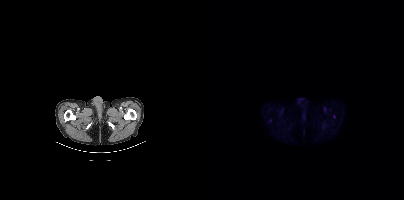
No tumor lesions annotated on this slice.